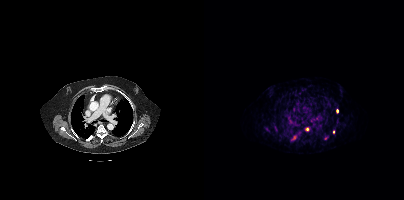
Coordinates are pixels of the whole 404×200 image, on the PET (right) panel. (showing 5 of 6 foci) PSMA-avid tumor lesion bounding boxes (x0, y0)-(x1, y1): (304, 127)-(309, 131); (293, 135)-(297, 140); (336, 109)-(338, 113). Small PSMA-avid foci (2 to 4 PET voxels across) near (center x, center y): (333, 132); (299, 133).